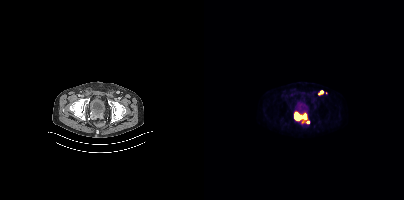
{"image_size":[404,200],"boxes_on":"pet_panel","coord_format":"x0,y0,x1,y1","partial":true,"lesion_bboxes":[[294,111,309,123],[318,90,323,94]],"modality":"PSMA PET/CT","view":"axial","tracer":"[18F]PSMA-1007"}